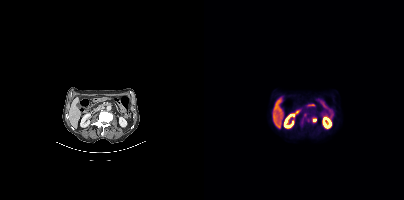
Coordinates are pixels of the whole 404×200 image, on the PET (right) panel. Small PSMA-avid foci (2 to 4 PET voxels across) near (center x, center y): (314, 119); (305, 115).